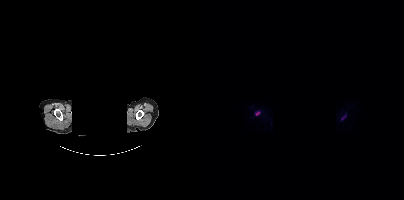
Coordinates are pixels of the whole 404×200 image, on the PET (right) panel. PSMA-avid tumor lesion bounding box (x0,y0,x1,y1): [255,111,259,115]. Small PSMA-avid focus (2 to 4 PET voxels across) near (center x, center y): (343, 117).
Any black rectangle over the head is a privacy mask, not anatomy.